Left: CT. Right: PSMA PET, same axial level, 18F-PSMA tracer. Acquired on Siemens Biograph 64-4R TruePoint. Slice 37 of 165.
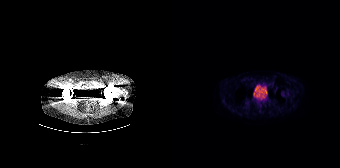
This slice has no annotated PSMA-avid lesion.